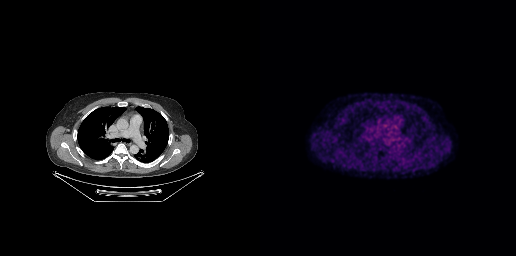
No tumor lesions annotated on this slice.